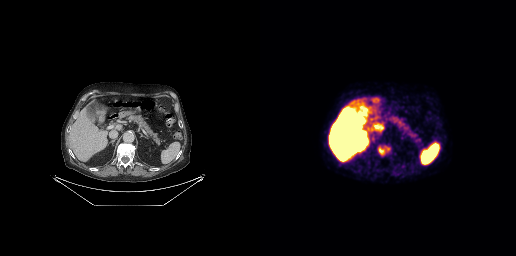
Two-panel axial: CT | PSMA PET, 18F-PSMA tracer. Slice 141 of 263. PET matrix 256×256, 2.7 mm in-plane voxel size. Coordinates are pixels of the whole 516×256 image, on the PET (right) panel. PSMA-avid tumor lesion bounding box (x1, y1, x2, y2): x1=378 y1=146 x2=390 y2=155.